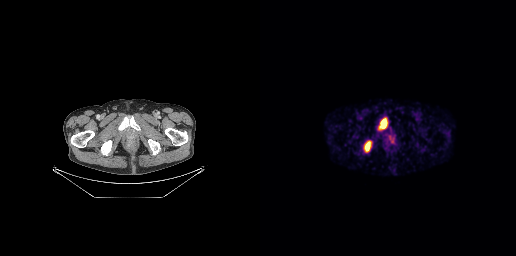
Coordinates are pixels of the whole 516×256 image, on the PET (right) panel. PSMA-avid tumor lesion bounding boxes (x0, y0)-(x1, y1): (378, 118)-(387, 130); (363, 141)-(371, 152); (389, 136)-(393, 139).